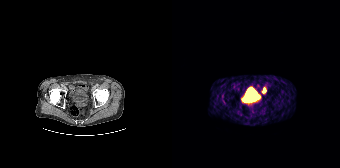
Findings: Coordinates are pixels of the whole 340×168 image, on the PET (right) panel. Small PSMA-avid focus (2 to 4 PET voxels across) near (center x, center y): (264, 89).
- Left: CT. Right: PSMA PET, same axial level, 68Ga-PSMA tracer
- acquired on Siemens Biograph 64-4R TruePoint
- slice position z = -864 mm
- PET matrix 168×168, 4.1 mm in-plane voxel size